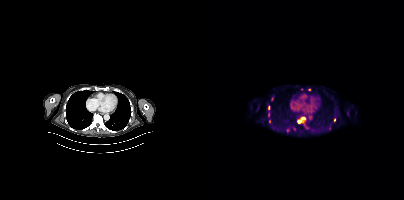
{"modality":"PSMA PET/CT","view":"axial","tracer":"[18F]PSMA-1007","image_size":[404,200],"boxes_on":"pet_panel","coord_format":"x0,y0,x1,y1","partial":true,"lesion_bboxes":[[268,112,269,116]],"small_foci_centers":[[299,121],[269,121],[268,107],[303,117],[334,120],[309,89]]}